Two-panel axial: CT | PSMA PET, 18F tracer. Acquired on Siemens Biograph mCT Flow 20. Slice 70 of 448. PET matrix 200×200, 4.1 mm in-plane voxel size.
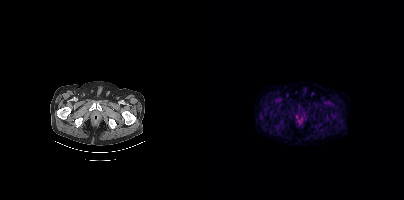
This slice has no annotated PSMA-avid lesion.